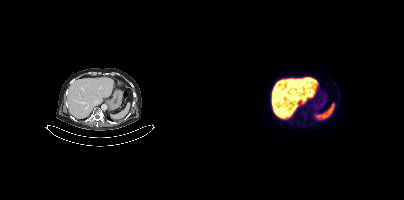
{"modality":"PSMA PET/CT","view":"axial","tracer":"[18F]PSMA-1007","image_size":[404,200],"boxes_on":"pet_panel","coord_format":"x0,y0,x1,y1","psma_avid_lesions":false}